Technique: Two-panel axial: CT | PSMA PET, [18F]PSMA-1007 tracer. acquired on Siemens Biograph mCT Flow 20. PET matrix 200×200, 4.1 mm in-plane voxel size.
Note: Face de-identified by blanking a block of the head.
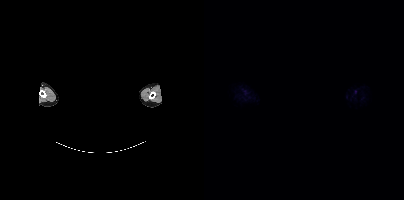
Findings: No PSMA-avid tumor lesions on this slice.